- Two-panel axial: CT | PSMA PET, [18F]PSMA-1007 tracer
- acquired on Siemens Biograph mCT Flow 20
- PET matrix 200×200, 4.1 mm in-plane voxel size
- an anonymization step blacked out a rectangle over the head in this scan
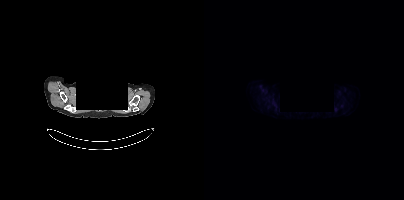
Findings: No tumor lesions annotated on this slice.